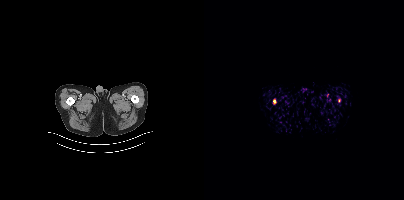
Coordinates are pixels of the whole 404×200 image, on the PET (right) panel. (showing 1 of 2 foci) Small PSMA-avid focus (2 to 4 PET voxels across) near (center x, center y): (274, 101).
modality: PSMA PET/CT | tracer: 18F | view: axial